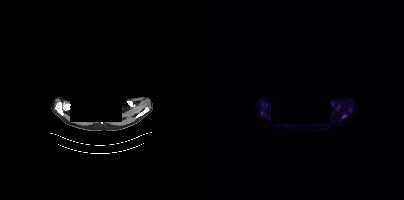
Findings: Coordinates are pixels of the whole 404×200 image, on the PET (right) panel. Small PSMA-avid foci (2 to 4 PET voxels across) near (center x, center y): (344, 116); (261, 113).
- Paired axial CT (left) and PSMA PET (right), [18F]PSMA-1007 tracer
- acquired on Siemens Biograph mCT Flow 20
- PET matrix 200×200, 4.1 mm in-plane voxel size
- an anonymization step blacked out a rectangle over the head in this scan